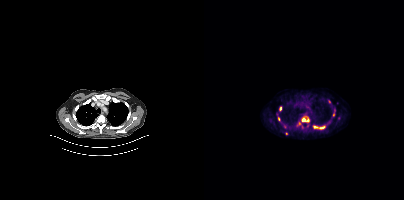
Findings: Coordinates are pixels of the whole 404×200 image, on the PET (right) panel. (showing 6 of 8 foci) PSMA-avid tumor lesion bounding boxes (x0, y0)-(x1, y1): (301, 116)-(309, 122) / (313, 125)-(325, 129). Small PSMA-avid foci (2 to 4 PET voxels across) near (center x, center y): (280, 108) / (278, 118) / (299, 123) / (333, 114).
- Paired axial CT (left) and PSMA PET (right), 18F-PSMA tracer
- acquired on Siemens Biograph mCT Flow 20
- PET matrix 200×200, 4.1 mm in-plane voxel size